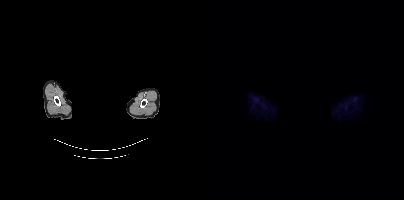
The face region was removed for patient privacy by blanking a rectangle over the head. Paired axial CT (left) and PSMA PET (right), 18F tracer. Slice position z = -836 mm. No tumor lesions annotated on this slice.